Paired axial CT (left) and PSMA PET (right), 68Ga tracer.
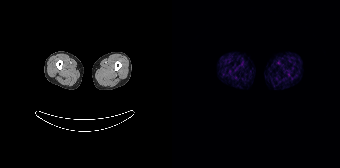
This slice has no annotated PSMA-avid lesion.